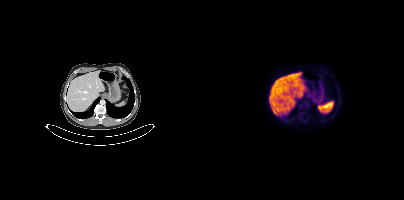
Technique: Paired axial CT (left) and PSMA PET (right), [18F]PSMA-1007 tracer. acquired on Siemens Biograph mCT Flow 20. slice 216 of 393.
Findings: No PSMA-avid tumor lesions on this slice.